Paired axial CT (left) and PSMA PET (right), [18F]PSMA-1007 tracer. Slice position z = -1508 mm. PET matrix 200×200, 4.1 mm in-plane voxel size.
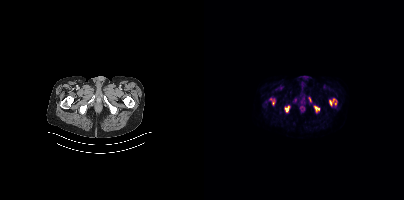
Coordinates are pixels of the whole 404×200 image, on the PET (right) panel. PSMA-avid tumor lesion bounding boxes (x0,y0,x1,y1): [329,98,336,105]; [314,106,319,111]; [285,106,289,111]; [271,99,274,104]; [309,97,311,101].